Paired axial CT (left) and PSMA PET (right), 18F tracer. Slice 100 of 263.
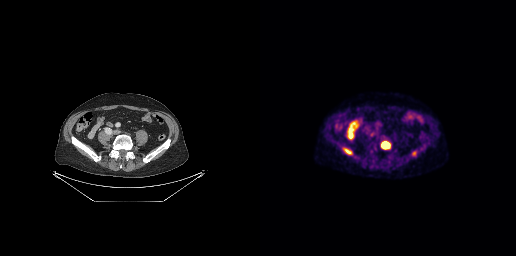
Coordinates are pixels of the whole 516×256 image, on the PET (right) panel. PSMA-avid tumor lesion bounding boxes:
| # | x0 | y0 | x1 | y1 |
|---|---|---|---|---|
| 1 | 344 | 148 | 349 | 154 |
| 2 | 382 | 143 | 387 | 147 |
Small PSMA-avid focus (2 to 4 PET voxels across) near (center x, center y): (413, 153).